- Left: CT. Right: PSMA PET, same axial level, 18F-PSMA tracer
- acquired on GE Discovery 690
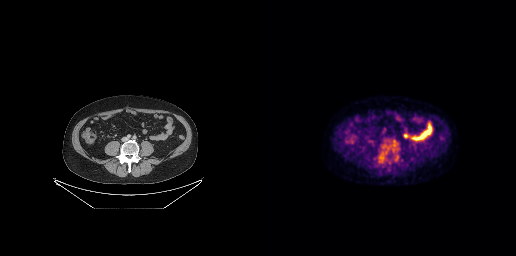
Findings: Only PSMA-avid lesion pieces thinner than 2 PET voxels on this slice (not listed).